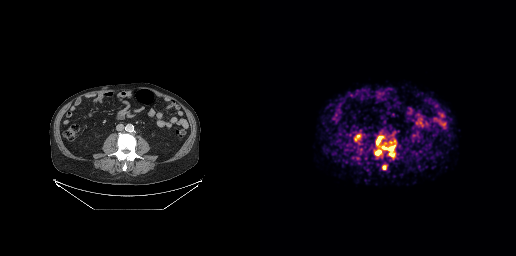
Findings: Coordinates are pixels of the whole 516×256 image, on the PET (right) panel. PSMA-avid tumor lesion bounding boxes (x0, y0)-(x1, y1): (375, 135)-(395, 155) | (382, 165)-(386, 169). Small PSMA-avid foci (2 to 4 PET voxels across) near (center x, center y): (390, 142) | (394, 141).
Technique: Two-panel axial: CT | PSMA PET, 68Ga-PSMA tracer. acquired on GE Discovery 690. slice 111 of 263.